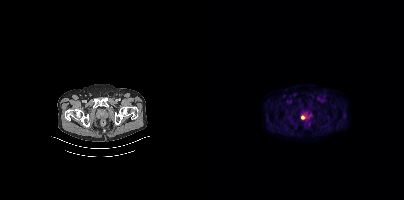
Two-panel axial: CT | PSMA PET, 18F-PSMA tracer. PET matrix 200×200, 4.1 mm in-plane voxel size. Coordinates are pixels of the whole 404×200 image, on the PET (right) panel. PSMA-avid tumor lesion bounding box (x1, y1, x2, y2): x1=301 y1=115 x2=305 y2=119.